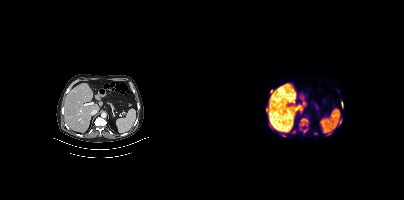
Only PSMA-avid lesion pieces thinner than 2 PET voxels on this slice (not listed).
modality: PSMA PET/CT | tracer: 18F | view: axial | PET matrix: 200×200